- Left: CT. Right: PSMA PET, same axial level, [18F]PSMA-1007 tracer
- PET matrix 200×200, 4.1 mm in-plane voxel size
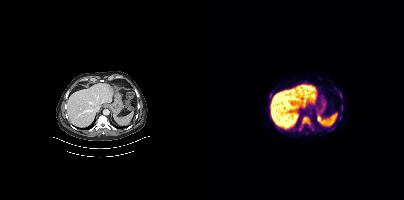
Findings: Coordinates are pixels of the whole 404×200 image, on the PET (right) panel. PSMA-avid tumor lesion bounding boxes (x0,y0,x1,y1): [298,116,310,131] [310,126,314,131] [341,105,342,110] [270,94,271,98] [340,93,341,97]. Small PSMA-avid focus (2 to 4 PET voxels across) near (center x, center y): (340, 117).